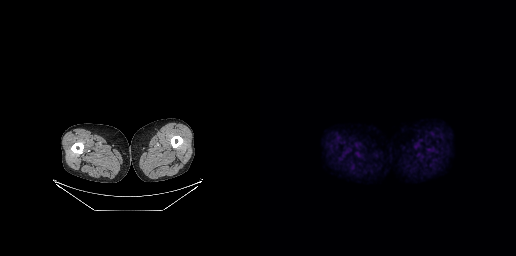
- Paired axial CT (left) and PSMA PET (right), [18F]PSMA-1007 tracer
- acquired on GE Discovery 690
Findings: This slice has no annotated PSMA-avid lesion.